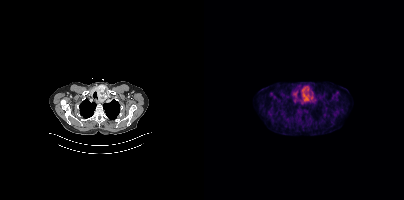
Paired axial CT (left) and PSMA PET (right), [18F]PSMA-1007 tracer. Acquired on Siemens Biograph mCT Flow 20. PET matrix 200×200, 4.1 mm in-plane voxel size. Negative for PSMA-avid disease on this slice.